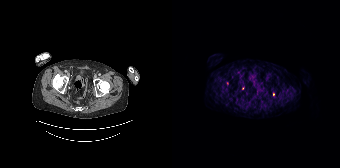
Coordinates are pixels of the whole 340×168 image, on the PET (right) panel. Small PSMA-avid foci (2 to 4 PET voxels across) near (center x, center y): (273, 94) (242, 88). Left: CT. Right: PSMA PET, same axial level, 68Ga-PSMA tracer. PET matrix 168×168, 4.1 mm in-plane voxel size.